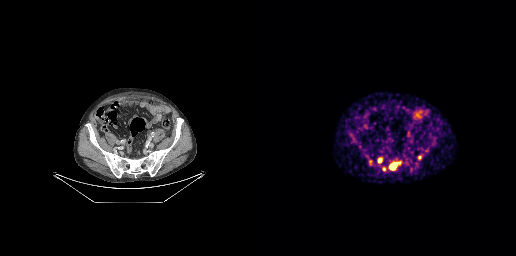
- Two-panel axial: CT | PSMA PET, 68Ga-PSMA tracer
- slice 76 of 263
- PET matrix 256×256, 2.7 mm in-plane voxel size
Findings: Coordinates are pixels of the whole 516×256 image, on the PET (right) panel. PSMA-avid tumor lesion bounding boxes (x0,y0,x1,y1): [390,162,399,169] [378,158,382,162] [418,155,421,159]. Small PSMA-avid focus (2 to 4 PET voxels across) near (center x, center y): (384, 169).